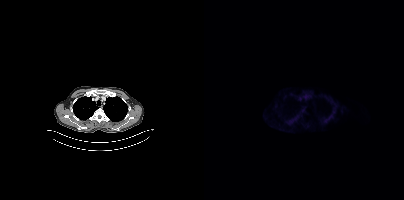
Findings: This slice has no annotated PSMA-avid lesion.
Technique: Left: CT. Right: PSMA PET, same axial level, [18F]PSMA-1007 tracer. slice position z = -983 mm. PET matrix 200×200, 4.1 mm in-plane voxel size.